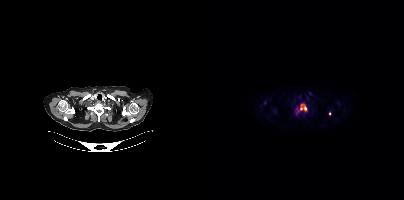
Paired axial CT (left) and PSMA PET (right), 18F-PSMA tracer. Acquired on Siemens Biograph mCT Flow 20. Slice 330 of 395. PET matrix 200×200, 4.1 mm in-plane voxel size. Coordinates are pixels of the whole 404×200 image, on the PET (right) panel. PSMA-avid tumor lesion bounding box (x1, y1, x2, y2): x1=300 y1=104 x2=306 y2=111. Small PSMA-avid focus (2 to 4 PET voxels across) near (center x, center y): (329, 113).